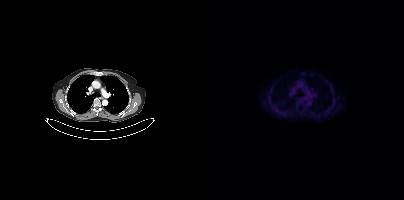
Only PSMA-avid lesion pieces thinner than 2 PET voxels on this slice (not listed).